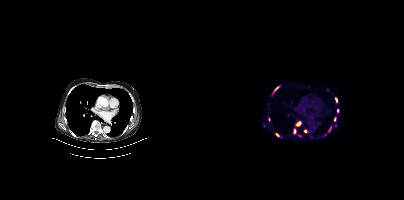
Paired axial CT (left) and PSMA PET (right), [68Ga]Ga-PSMA-11 tracer. Acquired on Siemens Biograph mCT Flow 20. Slice position z = -1134 mm. PET matrix 200×200, 4.1 mm in-plane voxel size.
Coordinates are pixels of the whole 404×200 image, on the PET (right) panel. PSMA-avid tumor lesion bounding boxes (partial; 2 more foci not listed):
| # | x0 | y0 | x1 | y1 |
|---|---|---|---|---|
| 1 | 296 | 122 | 300 | 125 |
| 2 | 293 | 129 | 296 | 134 |
| 3 | 335 | 98 | 337 | 102 |
| 4 | 328 | 127 | 331 | 131 |
Small PSMA-avid foci (2 to 4 PET voxels across) near (center x, center y): (277, 134); (305, 131); (276, 88); (337, 110); (334, 119); (269, 120); (299, 135).